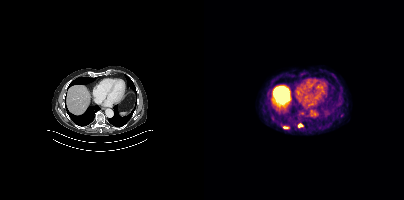
Coordinates are pixels of the whole 404×200 image, on the PET (right) panel. PSMA-avid tumor lesion bounding boxes (x0,y0,x1,y1): [283,126,289,129] [298,123,303,127]. Small PSMA-avid focus (2 to 4 PET voxels across) near (center x, center y): (272, 118).